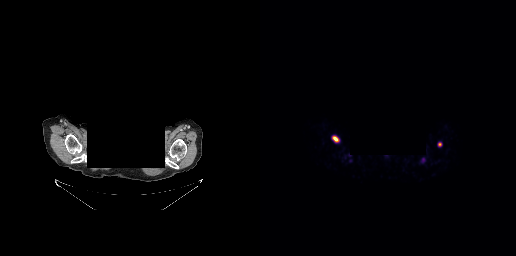
Coordinates are pixels of the whole 516×256 image, on the PET (right) panel. PSMA-avid tumor lesion bounding boxes:
| # | x0 | y0 | x1 | y1 |
|---|---|---|---|---|
| 1 | 438 | 142 | 441 | 146 |
Small PSMA-avid focus (2 to 4 PET voxels across) near (center x, center y): (335, 138).
Paired axial CT (left) and PSMA PET (right), 68Ga-PSMA tracer. Acquired on GE Discovery 690. PET matrix 256×256, 2.7 mm in-plane voxel size. The head region is masked for de-identification.